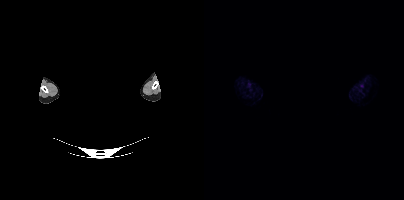
No PSMA-avid tumor lesions on this slice. Two-panel axial: CT | PSMA PET, [68Ga]Ga-PSMA-11 tracer. Slice 391 of 409. PET matrix 200×200, 4.1 mm in-plane voxel size. The head region is masked for de-identification.